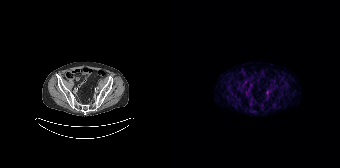
Negative for PSMA-avid disease on this slice. Two-panel axial: CT | PSMA PET, 68Ga tracer. Acquired on Siemens Biograph 64-4R TruePoint. Slice position z = -869 mm. PET matrix 168×168, 4.1 mm in-plane voxel size.